Left: CT. Right: PSMA PET, same axial level, 18F tracer.
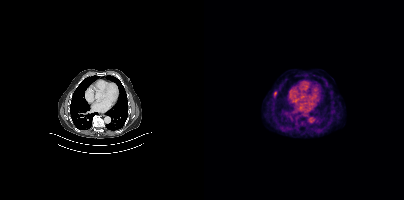
Coordinates are pixels of the whole 404×200 image, on the PET (right) panel. Small PSMA-avid focus (2 to 4 PET voxels across) near (center x, center y): (275, 93).